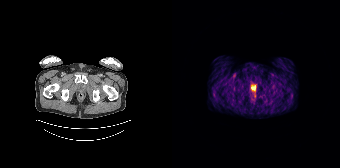
Only PSMA-avid lesion pieces thinner than 2 PET voxels on this slice (not listed).